Left: CT. Right: PSMA PET, same axial level, [18F]PSMA-1007 tracer. Slice position z = -1711 mm. PET matrix 200×200, 4.1 mm in-plane voxel size.
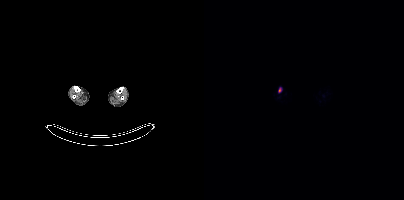
Coordinates are pixels of the whole 404×200 image, on the PET (right) panel. PSMA-avid tumor lesion bounding boxes:
| # | x0 | y0 | x1 | y1 |
|---|---|---|---|---|
| 1 | 278 | 87 | 281 | 92 |